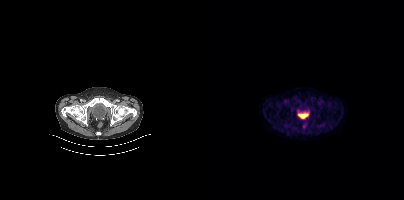
No PSMA-avid tumor lesions on this slice.